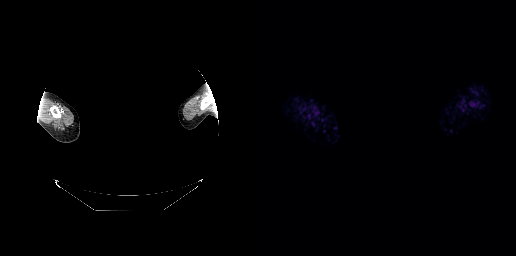
This slice has no annotated PSMA-avid lesion.
modality: PSMA PET/CT | tracer: 68Ga-PSMA | view: axial | PET matrix: 256×256 | redaction: face masked with black rectangle